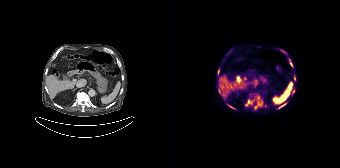
Coordinates are pixels of the whole 340×168 image, on the PET (right) panel. PSMA-avid tumor lesion bounding boxes (partial; 1 more focus not listed):
| # | x0 | y0 | x1 | y1 |
|---|---|---|---|---|
| 1 | 245 | 99 | 253 | 105 |
| 2 | 255 | 101 | 262 | 109 |
| 3 | 289 | 59 | 292 | 66 |
| 4 | 279 | 103 | 286 | 108 |
| 5 | 279 | 49 | 283 | 51 |
| 6 | 292 | 90 | 294 | 94 |
| 7 | 231 | 106 | 235 | 109 |
| 8 | 218 | 69 | 219 | 74 |
Small PSMA-avid foci (2 to 4 PET voxels across) near (center x, center y): (294, 77); (258, 97); (228, 105).
Two-panel axial: CT | PSMA PET, [18F]PSMA-1007 tracer. Acquired on Siemens Biograph 64-4R TruePoint.